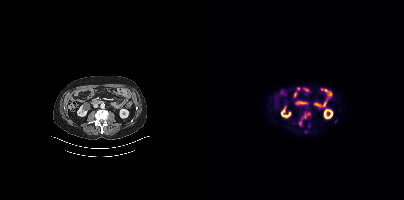
{"modality":"PSMA PET/CT","view":"axial","tracer":"18F","image_size":[404,200],"boxes_on":"pet_panel","coord_format":"x0,y0,x1,y1","lesion_bboxes":[[302,113,310,118],[307,123,310,127],[299,121,301,125]],"small_foci_centers":[[306,132],[335,121]]}